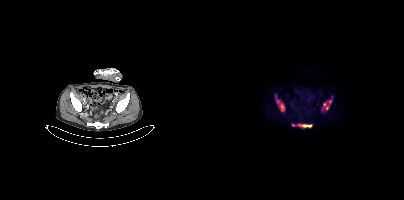
Technique: Two-panel axial: CT | PSMA PET, [18F]PSMA-1007 tracer. acquired on Siemens Biograph mCT Flow 20. slice 97 of 409.
Findings: Coordinates are pixels of the whole 404×200 image, on the PET (right) panel. PSMA-avid tumor lesion bounding boxes (x0, y0)-(x1, y1): (275, 94)-(285, 111) | (292, 124)-(312, 127) | (322, 100)-(331, 110).